Paired axial CT (left) and PSMA PET (right), 18F-PSMA tracer. Slice position z = -294 mm.
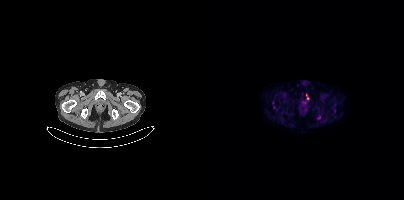
Coordinates are pixels of the whole 404×200 image, on the PET (right) panel. PSMA-avid tumor lesion bounding boxes (partial; 1 more focus not listed):
| # | x0 | y0 | x1 | y1 |
|---|---|---|---|---|
| 1 | 306 | 94 | 309 | 98 |